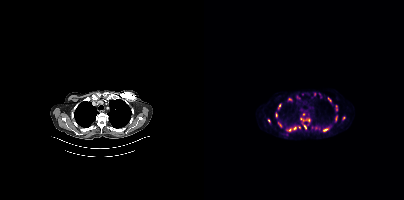
Coordinates are pixels of the whole 404×200 image, on the PET (right) panel. (showing 15 of 18 foci) PSMA-avid tumor lesion bounding boxes (x0, y0)-(x1, y1): (300, 118)-(310, 121) / (323, 128)-(328, 131) / (278, 122)-(282, 127) / (278, 104)-(281, 109) / (275, 112)-(277, 117) / (304, 125)-(306, 129). Small PSMA-avid foci (2 to 4 PET voxels across) near (center x, center y): (329, 99) / (294, 128) / (290, 129) / (298, 97) / (269, 120) / (314, 94) / (343, 118) / (299, 127) / (336, 106).